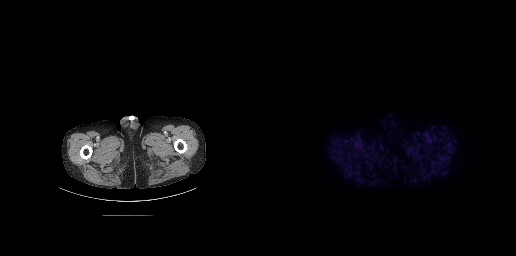
{"modality":"PSMA PET/CT","view":"axial","tracer":"18F","image_size":[516,256],"boxes_on":"pet_panel","coord_format":"x0,y0,x1,y1","psma_avid_lesions":false}